Face de-identified by blanking a block of the head. Left: CT. Right: PSMA PET, same axial level, 18F-PSMA tracer.
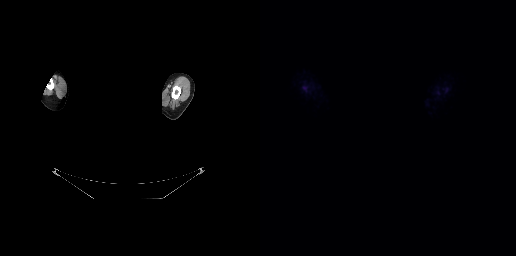
Negative for PSMA-avid disease on this slice.